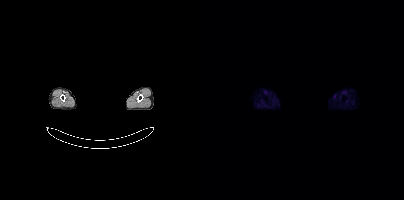
- Left: CT. Right: PSMA PET, same axial level, 18F tracer
- slice 378 of 397
- PET matrix 200×200, 4.1 mm in-plane voxel size
- an anonymization step blacked out a rectangle over the head in this scan
Findings: No tumor lesions annotated on this slice.